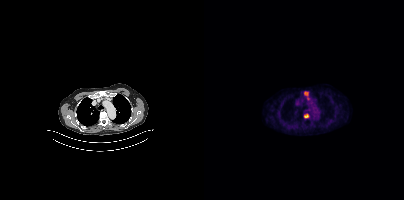
{"modality":"PSMA PET/CT","view":"axial","tracer":"18F-PSMA","image_size":[404,200],"boxes_on":"pet_panel","coord_format":"x0,y0,x1,y1","lesion_bboxes":[[304,91,308,95],[304,114,308,117]],"small_foci_centers":[[307,98]]}